modality: PSMA PET/CT | tracer: 18F | view: axial | PET matrix: 200×200
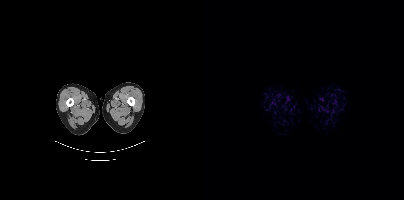
This slice has no annotated PSMA-avid lesion.